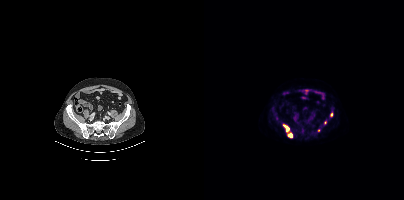
Coordinates are pixels of the whole 404×200 image, on the PET (right) panel. PSMA-avid tumor lesion bounding box (x0, y0)-(x1, y1): (283, 124)-(292, 137). Small PSMA-avid foci (2 to 4 PET voxels across) near (center x, center y): (331, 114); (325, 122); (318, 130).